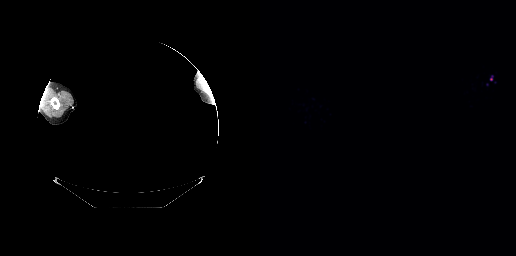
Technique: Paired axial CT (left) and PSMA PET (right), 68Ga tracer.
Note: The face region was removed for patient privacy by blanking a rectangle over the head.
Findings: This slice has no annotated PSMA-avid lesion.